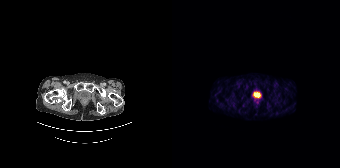
Paired axial CT (left) and PSMA PET (right), [68Ga]Ga-PSMA-11 tracer. Slice 22 of 165. PET matrix 168×168, 4.1 mm in-plane voxel size. No PSMA-avid tumor lesions on this slice.